Technique: Paired axial CT (left) and PSMA PET (right), 18F-PSMA tracer. PET matrix 200×200, 4.1 mm in-plane voxel size.
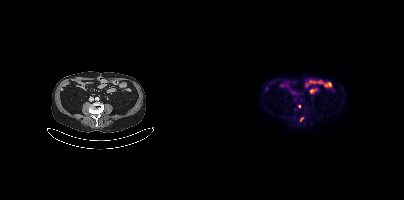
Findings: Coordinates are pixels of the whole 404×200 image, on the PET (right) panel. (showing 1 of 2 foci) Small PSMA-avid focus (2 to 4 PET voxels across) near (center x, center y): (301, 118).